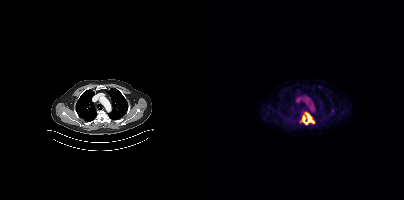
Coordinates are pixels of the whole 404×200 image, on the PET (right) panel. (showing 2 of 3 foci) PSMA-avid tumor lesion bounding box (x1, y1, x2, y2): x1=302 y1=112 x2=314 y2=124. Small PSMA-avid focus (2 to 4 PET voxels across) near (center x, center y): (332, 110).